modality: PSMA PET/CT | tracer: 18F-PSMA | view: axial | PET matrix: 256×256
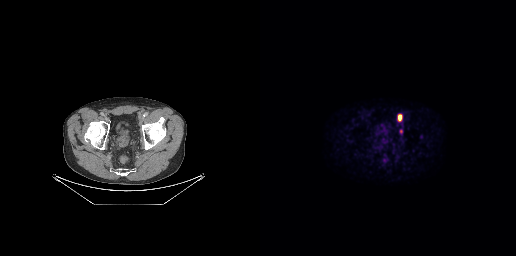
Coordinates are pixels of the whole 516×256 image, on the PET (right) panel. PSMA-avid tumor lesion bounding box (x1, y1, x2, y2): x1=398 y1=114 x2=402 y2=121. Small PSMA-avid focus (2 to 4 PET voxels across) near (center x, center y): (401, 131).